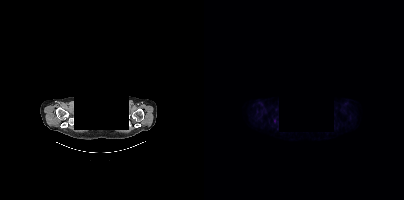
{"modality":"PSMA PET/CT","view":"axial","tracer":"18F","image_size":[404,200],"boxes_on":"pet_panel","coord_format":"x0,y0,x1,y1","lesion_bboxes":[],"small_foci_centers":[[274,120]],"redaction":"head region blacked out before release"}